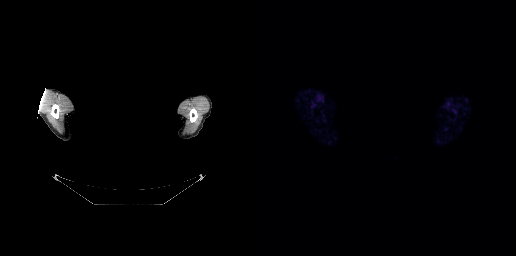
{"modality":"PSMA PET/CT","view":"axial","tracer":"[68Ga]Ga-PSMA-11","image_size":[516,256],"boxes_on":"pet_panel","coord_format":"x0,y0,x1,y1","deidentification":"head region blanked (face removed)","psma_avid_lesions":false}